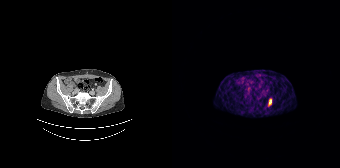
- Left: CT. Right: PSMA PET, same axial level, 68Ga tracer
- acquired on Siemens Biograph 64-4R TruePoint
- slice position z = -1456 mm
- PET matrix 168×168, 4.1 mm in-plane voxel size
Findings: Coordinates are pixels of the whole 340×168 image, on the PET (right) panel. PSMA-avid tumor lesion bounding box (x1, y1, x2, y2): x1=268 y1=99 x2=271 y2=105.